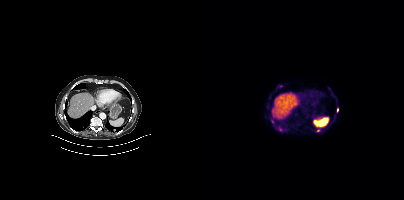
{"modality":"PSMA PET/CT","view":"axial","tracer":"18F-PSMA","image_size":[404,200],"boxes_on":"pet_panel","coord_format":"x0,y0,x1,y1","partial":true,"lesion_bboxes":[],"small_foci_centers":[[318,130],[337,109],[280,129]]}